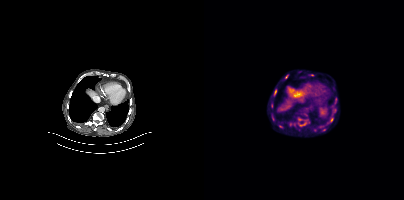
Paired axial CT (left) and PSMA PET (right), [18F]PSMA-1007 tracer. Acquired on Siemens Biograph mCT Flow 20. PET matrix 200×200, 4.1 mm in-plane voxel size. Coordinates are pixels of the whole 404×200 image, on the PET (right) panel. (showing 2 of 4 foci) PSMA-avid tumor lesion bounding box (x1, y1, x2, y2): x1=332 y1=109 x2=336 y2=114. Small PSMA-avid focus (2 to 4 PET voxels across) near (center x, center y): (304, 123).